- Paired axial CT (left) and PSMA PET (right), 68Ga tracer
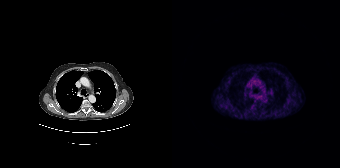
Findings: No PSMA-avid tumor lesions on this slice.